Technique: Left: CT. Right: PSMA PET, same axial level, 18F tracer. PET matrix 200×200, 4.1 mm in-plane voxel size.
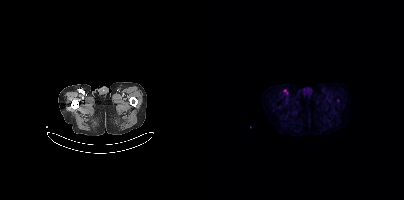
Findings: Coordinates are pixels of the whole 404×200 image, on the PET (right) panel. PSMA-avid tumor lesion bounding box (x1, y1, x2, y2): x1=284 y1=89 x2=288 y2=94. Small PSMA-avid focus (2 to 4 PET voxels across) near (center x, center y): (337, 100).